- Two-panel axial: CT | PSMA PET, 18F-PSMA tracer
- acquired on Siemens Biograph mCT Flow 20
- slice 193 of 429
- PET matrix 200×200, 4.1 mm in-plane voxel size
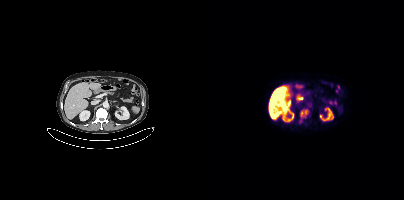
Findings: Coordinates are pixels of the whole 404×200 image, on the PET (right) panel. PSMA-avid tumor lesion bounding box (x0,y0,x1,y1): [300,110,308,117].